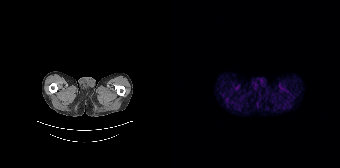
This slice has no annotated PSMA-avid lesion.